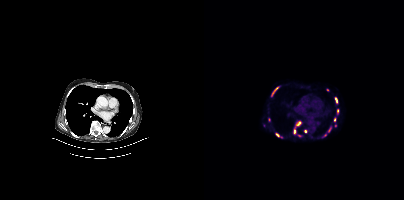
Coordinates are pixels of the whole 404×200 image, on the PET (right) panel. PSMA-avid tumor lesion bounding boxes (partial; 3 more foci not listed):
| # | x0 | y0 | x1 | y1 |
|---|---|---|---|---|
| 1 | 293 | 129 | 296 | 134 |
| 2 | 296 | 122 | 300 | 125 |
| 3 | 335 | 98 | 337 | 102 |
Small PSMA-avid foci (2 to 4 PET voxels across) near (center x, center y): (277, 134); (329, 129); (305, 131); (276, 88); (299, 135); (269, 119); (334, 119); (335, 125); (325, 134).
Two-panel axial: CT | PSMA PET, 68Ga-PSMA tracer. Acquired on Siemens Biograph mCT Flow 20.